Two-panel axial: CT | PSMA PET, [18F]PSMA-1007 tracer. Slice 36 of 263. PET matrix 256×256, 2.7 mm in-plane voxel size.
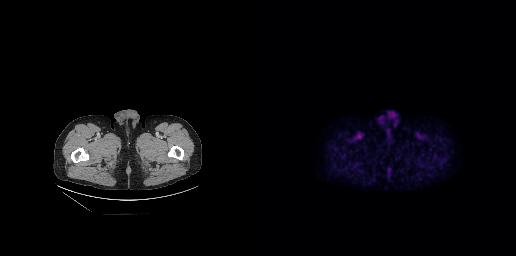
This slice has no annotated PSMA-avid lesion.